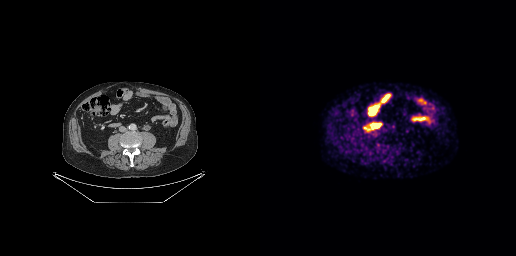
This slice has no annotated PSMA-avid lesion.